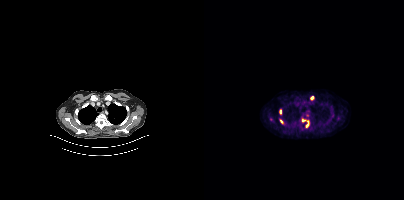
Findings: Coordinates are pixels of the whole 404×200 image, on the PET (right) panel. PSMA-avid tumor lesion bounding boxes (x0,y0,x1,y1): [301,118,309,127] [279,109,281,114] [280,119,283,123]. Small PSMA-avid focus (2 to 4 PET voxels across) near (center x, center y): (311, 97).
Technique: Paired axial CT (left) and PSMA PET (right), [18F]PSMA-1007 tracer. PET matrix 200×200, 4.1 mm in-plane voxel size.